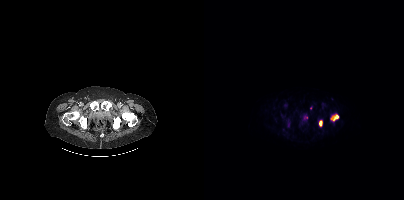
modality: PSMA PET/CT | tracer: 18F-PSMA | view: axial
Coordinates are pixels of the whole 404×200 image, on the PET (right) panel. (showing 2 of 4 foci) PSMA-avid tumor lesion bounding boxes (x1, y1, x2, y2): x1=331 y1=114 x2=338 y2=120 / x1=319 y1=120 x2=322 y2=126.